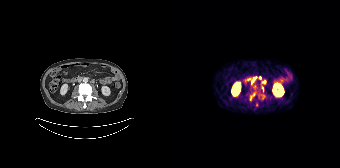
Technique: Left: CT. Right: PSMA PET, same axial level, [68Ga]Ga-PSMA-11 tracer. PET matrix 168×168, 4.1 mm in-plane voxel size.
Findings: Coordinates are pixels of the whole 340×168 image, on the PET (right) panel. (showing 4 of 5 foci) PSMA-avid tumor lesion bounding box (x1, y1, x2, y2): x1=249 y1=92 x2=255 y2=100. Small PSMA-avid foci (2 to 4 PET voxels across) near (center x, center y): (263, 81) | (260, 78) | (262, 87).